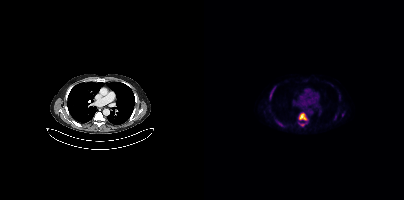
Coordinates are pixels of the whole 404×200 image, on the PET (right) panel. (showing 5 of 6 foci) PSMA-avid tumor lesion bounding boxes (x0, y0)-(x1, y1): (299, 113)-(307, 120); (275, 120)-(284, 126); (270, 88)-(274, 98); (299, 123)-(303, 126). Small PSMA-avid focus (2 to 4 PET voxels across) near (center x, center y): (342, 114).